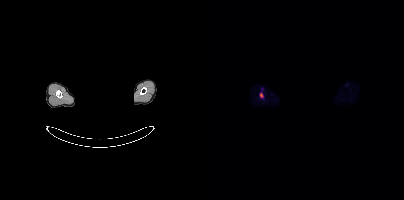
Coordinates are pixels of the whole 404×200 image, on the PET (right) panel. (showing 1 of 2 foci) PSMA-avid tumor lesion bounding box (x0,y0,x1,y1): [259,92,263,98]. Head region blanked for anonymization (face removed). Two-panel axial: CT | PSMA PET, 18F-PSMA tracer. PET matrix 200×200, 4.1 mm in-plane voxel size.